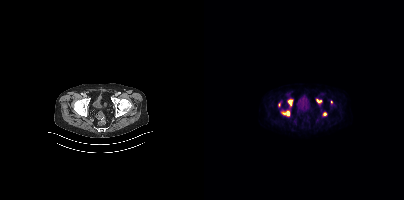
Left: CT. Right: PSMA PET, same axial level, 18F tracer. PET matrix 200×200, 4.1 mm in-plane voxel size. Coordinates are pixels of the whole 404×200 image, on the PET (right) panel. PSMA-avid tumor lesion bounding boxes (x0, y0)-(x1, y1): (282, 111)-(289, 115); (288, 99)-(292, 105); (316, 99)-(321, 102). Small PSMA-avid foci (2 to 4 PET voxels across) near (center x, center y): (324, 113); (331, 102); (279, 105).